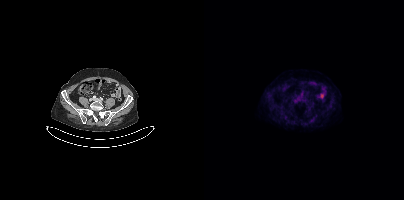
Left: CT. Right: PSMA PET, same axial level, 18F-PSMA tracer. PET matrix 200×200, 4.1 mm in-plane voxel size. No tumor lesions annotated on this slice.